modality: PSMA PET/CT | tracer: [18F]PSMA-1007 | view: axial | PET matrix: 256×256
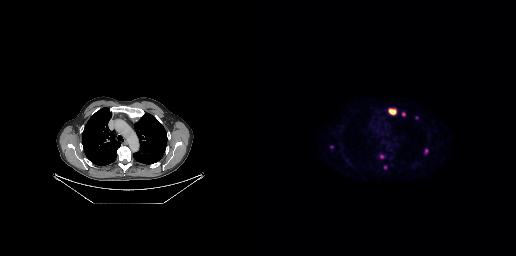
Coordinates are pixels of the whole 516×256 image, on the PET (right) panel. PSMA-avid tumor lesion bounding boxes (x0, y0)-(x1, y1): (388, 108)-(396, 115); (425, 149)-(428, 153). Small PSMA-avid foci (2 to 4 PET voxels across) near (center x, center y): (331, 146); (403, 113); (381, 156); (385, 167); (416, 117).